- Left: CT. Right: PSMA PET, same axial level, [18F]PSMA-1007 tracer
- slice 358 of 413
- PET matrix 200×200, 4.1 mm in-plane voxel size
- a rectangular block over the head has been blanked out for de-identification
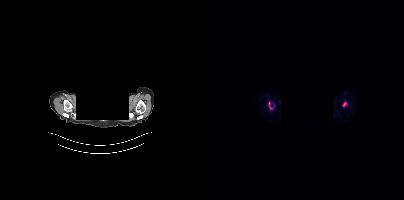
Findings: Coordinates are pixels of the whole 404×200 image, on the PET (right) panel. PSMA-avid tumor lesion bounding boxes (x0,y0,x1,y1): [343,102,346,106] [269,102,271,109].